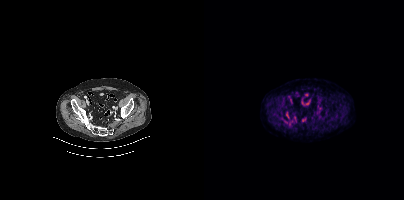
Negative for PSMA-avid disease on this slice. Two-panel axial: CT | PSMA PET, 18F-PSMA tracer. Slice 104 of 454. PET matrix 200×200, 4.1 mm in-plane voxel size.